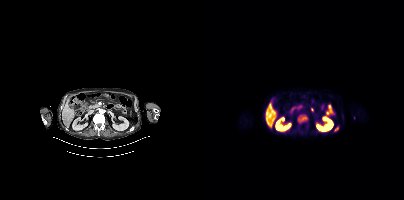
Coordinates are pixels of the whole 404×200 image, on the PET (right) panel. PSMA-avid tumor lesion bounding boxes (x0, y0)-(x1, y1): (298, 115)-(307, 123); (334, 126)-(338, 131).